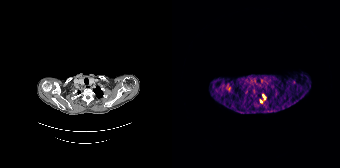
Technique: Two-panel axial: CT | PSMA PET, [68Ga]Ga-PSMA-11 tracer. acquired on Siemens Biograph 64-4R TruePoint. PET matrix 168×168, 4.1 mm in-plane voxel size.
Findings: Coordinates are pixels of the whole 340×168 image, on the PET (right) panel. PSMA-avid tumor lesion bounding box (x0,y0,x1,y1): [262,94,266,99]. Small PSMA-avid focus (2 to 4 PET voxels across) near (center x, center y): (261, 100).